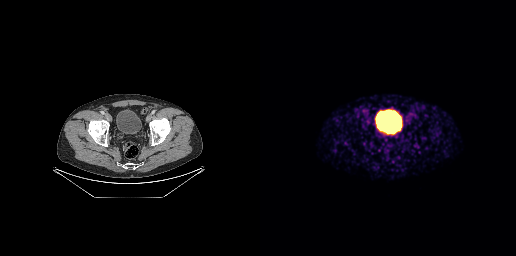
{"modality":"PSMA PET/CT","view":"axial","tracer":"68Ga","image_size":[516,256],"boxes_on":"pet_panel","coord_format":"x0,y0,x1,y1","psma_avid_lesions":false}